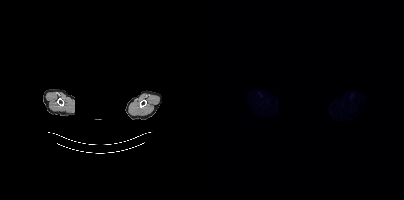
An anonymization step blacked out a rectangle over the head in this scan. Left: CT. Right: PSMA PET, same axial level, [18F]PSMA-1007 tracer. Acquired on Siemens Biograph mCT Flow 20. This slice has no annotated PSMA-avid lesion.